modality: PSMA PET/CT | tracer: [18F]PSMA-1007 | view: axial
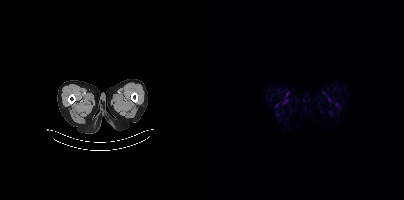
This slice has no annotated PSMA-avid lesion.